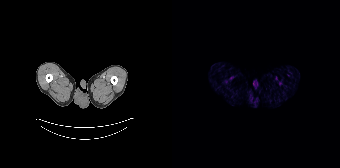
No tumor lesions annotated on this slice. Two-panel axial: CT | PSMA PET, 18F tracer. Acquired on Siemens Biograph 64-4R TruePoint. Slice position z = -1411 mm. PET matrix 168×168, 4.1 mm in-plane voxel size.